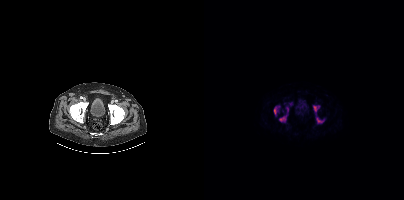
Coordinates are pixels of the whole 404×200 image, on the PET (right) panel. (showing 3 of 4 foci) PSMA-avid tumor lesion bounding boxes (x1, y1, x2, y2): x1=313 y1=105 x2=324 y2=123; x1=279 y1=107 x2=288 y2=122; x1=273 y1=105 x2=280 y2=116. Paired axial CT (left) and PSMA PET (right), 18F tracer. Acquired on Siemens Biograph mCT Flow 20.